Technique: Left: CT. Right: PSMA PET, same axial level, 18F tracer. PET matrix 256×256, 2.7 mm in-plane voxel size.
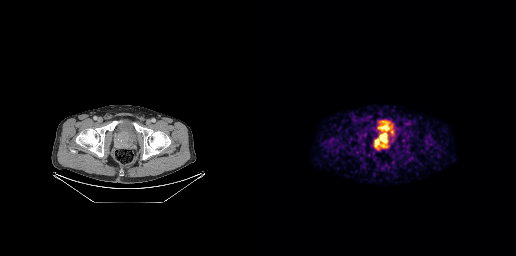
Findings: Coordinates are pixels of the whole 516×256 image, on the PET (right) panel. (showing 1 of 2 foci) PSMA-avid tumor lesion bounding box (x0, y0)-(x1, y1): (374, 134)-(388, 149).